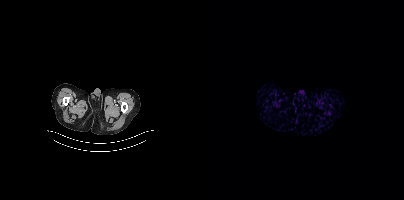
Paired axial CT (left) and PSMA PET (right), 68Ga tracer. Acquired on Siemens Biograph mCT Flow 20. PET matrix 200×200, 4.1 mm in-plane voxel size. No PSMA-avid tumor lesions on this slice.